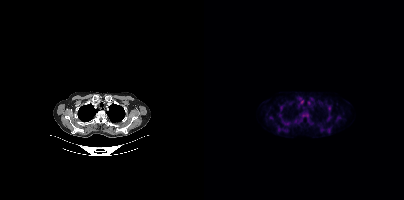
Two-panel axial: CT | PSMA PET, 18F-PSMA tracer. Acquired on Siemens Biograph mCT Flow 20. Slice 316 of 401.
Coordinates are pixels of the whole 404×200 image, on the PET (right) panel. PSMA-avid tumor lesion bounding boxes:
| # | x0 | y0 | x1 | y1 |
|---|---|---|---|---|
| 1 | 280 | 106 | 282 | 110 |
Small PSMA-avid foci (2 to 4 PET voxels across) near (center x, center y): (329, 109); (271, 117); (279, 115).